- Left: CT. Right: PSMA PET, same axial level, 68Ga tracer
- acquired on Siemens Biograph mCT Flow 20
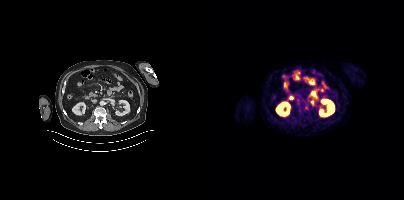
Findings: This slice has no annotated PSMA-avid lesion.